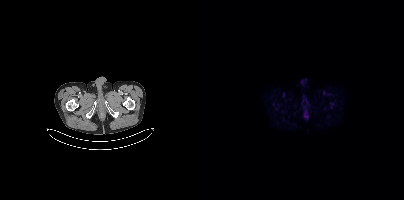
Technique: Two-panel axial: CT | PSMA PET, 18F-PSMA tracer. acquired on Siemens Biograph mCT Flow 20. slice 29 of 403. PET matrix 200×200, 4.1 mm in-plane voxel size.
Findings: Coordinates are pixels of the whole 404×200 image, on the PET (right) panel. PSMA-avid tumor lesion bounding box (x1, y1, x2, y2): x1=304 y1=111 x2=308 y2=117.